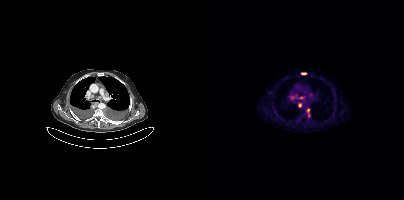
Coordinates are pixels of the whole 404×200 image, on the PET (right) panel. (showing 5 of 6 foci) PSMA-avid tumor lesion bounding box (x0,y0,x1,y1): [301,72,306,74]. Small PSMA-avid foci (2 to 4 PET voxels across) near (center x, center y): (300, 104) (308, 110) (292, 97) (301, 97).